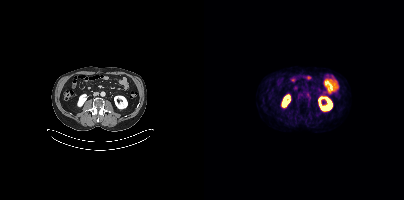
{"image_size":[404,200],"boxes_on":"pet_panel","coord_format":"x0,y0,x1,y1","psma_avid_lesions":false,"modality":"PSMA PET/CT","view":"axial","tracer":"18F"}